Technique: Paired axial CT (left) and PSMA PET (right), 68Ga-PSMA tracer. acquired on GE Discovery 690. slice position z = -912 mm.
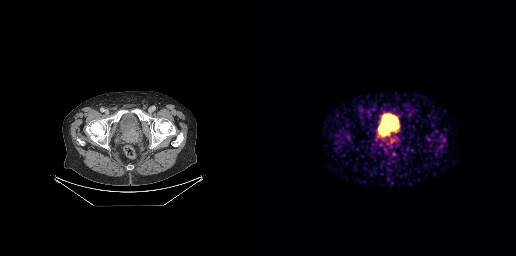
Findings: Coordinates are pixels of the whole 516×256 image, on the PET (right) panel. PSMA-avid tumor lesion bounding box (x0, y0)-(x1, y1): (384, 132)-(396, 144).